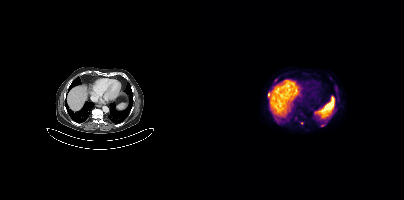
Coordinates are pixels of the whole 404×200 image, on the PET (right) panel. (showing 5 of 6 foci) PSMA-avid tumor lesion bounding boxes (x0,y0,x1,y1): [321,124,325,126] [268,92,269,97]. Small PSMA-avid foci (2 to 4 PET voxels across) near (center x, center y): (302, 123) (275, 80) (284, 79).